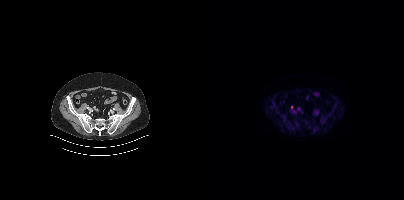
Two-panel axial: CT | PSMA PET, 18F tracer. Acquired on Siemens Biograph mCT Flow 20. Slice position z = -823 mm. PET matrix 200×200, 4.1 mm in-plane voxel size. Only PSMA-avid lesion pieces thinner than 2 PET voxels on this slice (not listed).